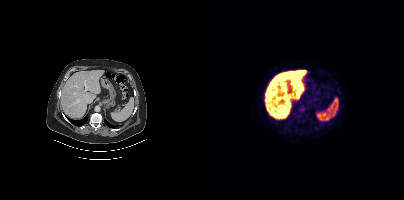
This slice has no annotated PSMA-avid lesion. Left: CT. Right: PSMA PET, same axial level, [18F]PSMA-1007 tracer. PET matrix 200×200, 4.1 mm in-plane voxel size.